Technique: Paired axial CT (left) and PSMA PET (right), 18F tracer. slice position z = -1525 mm. PET matrix 200×200, 4.1 mm in-plane voxel size.
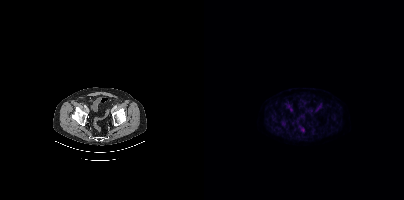
Findings: No PSMA-avid tumor lesions on this slice.